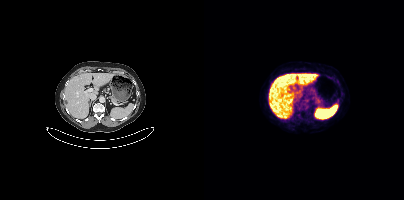
{"modality":"PSMA PET/CT","view":"axial","tracer":"18F-PSMA","image_size":[404,200],"boxes_on":"pet_panel","coord_format":"x0,y0,x1,y1","psma_avid_lesions":false}